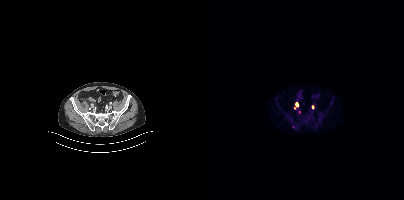
Technique: Paired axial CT (left) and PSMA PET (right), 18F tracer. PET matrix 200×200, 4.1 mm in-plane voxel size.
Findings: Coordinates are pixels of the whole 404×200 image, on the PET (right) panel. Small PSMA-avid foci (2 to 4 PET voxels across) near (center x, center y): (297, 104) / (312, 106) / (294, 107).